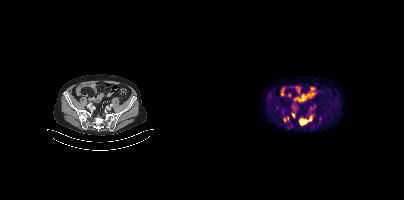
Technique: Two-panel axial: CT | PSMA PET, [18F]PSMA-1007 tracer. slice 113 of 429.
Findings: Coordinates are pixels of the whole 404×200 image, on the PET (right) panel. (showing 5 of 6 foci) PSMA-avid tumor lesion bounding boxes (x1, y1, x2, y2): x1=299 y1=116 x2=313 y2=124 | x1=292 y1=113 x2=294 y2=117. Small PSMA-avid foci (2 to 4 PET voxels across) near (center x, center y): (284, 119) | (269, 95) | (287, 118).